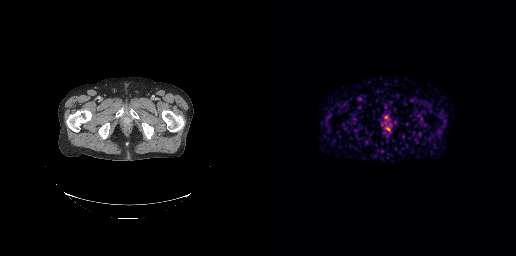
Only PSMA-avid lesion pieces thinner than 2 PET voxels on this slice (not listed).